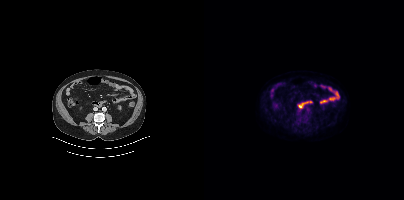
No tumor lesions annotated on this slice. Two-panel axial: CT | PSMA PET, [18F]PSMA-1007 tracer. Acquired on Siemens Biograph mCT Flow 20. PET matrix 200×200, 4.1 mm in-plane voxel size.